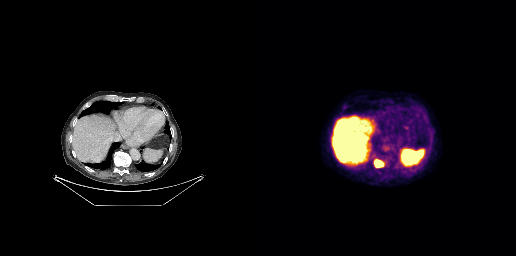
- Paired axial CT (left) and PSMA PET (right), [18F]PSMA-1007 tracer
- acquired on GE Discovery 690
- slice position z = -464 mm
Findings: Coordinates are pixels of the whole 516×256 image, on the PET (right) panel. PSMA-avid tumor lesion bounding box (x0,y0,x1,y1): [374,159,383,167].